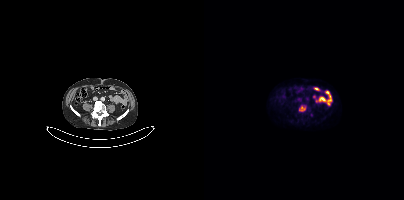
Paired axial CT (left) and PSMA PET (right), [18F]PSMA-1007 tracer. Slice position z = -654 mm.
Coordinates are pixels of the whole 404×200 image, on the PET (right) panel. PSMA-avid tumor lesion bounding boxes:
| # | x0 | y0 | x1 | y1 |
|---|---|---|---|---|
| 1 | 299 | 106 | 305 | 111 |